- Two-panel axial: CT | PSMA PET, [18F]PSMA-1007 tracer
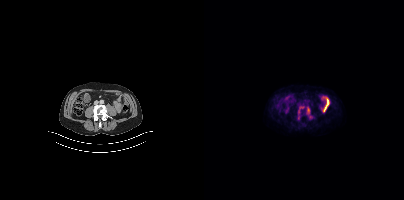
Findings: Only PSMA-avid lesion pieces thinner than 2 PET voxels on this slice (not listed).